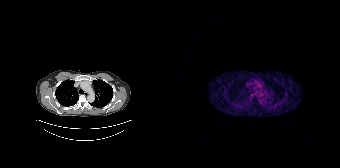
No PSMA-avid tumor lesions on this slice.